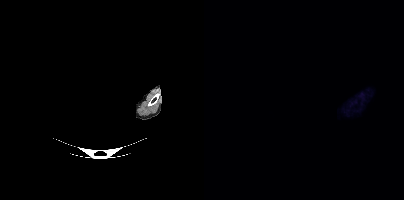
Left: CT. Right: PSMA PET, same axial level, 18F-PSMA tracer. Slice position z = 352 mm. PET matrix 200×200, 4.1 mm in-plane voxel size. An anonymization step blacked out a rectangle over the head in this scan. No tumor lesions annotated on this slice.